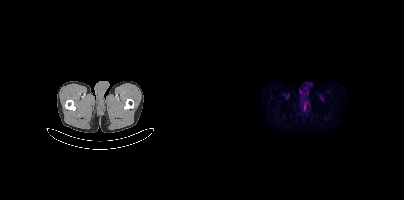
Left: CT. Right: PSMA PET, same axial level, 18F tracer. Slice position z = -1548 mm. This slice has no annotated PSMA-avid lesion.